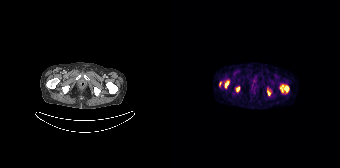
{"modality":"PSMA PET/CT","view":"axial","tracer":"68Ga-PSMA","image_size":[340,168],"boxes_on":"pet_panel","coord_format":"x0,y0,x1,y1","lesion_bboxes":[[280,84,289,92],[224,80,229,88],[236,86,239,91],[267,89,270,95]],"small_foci_centers":[[220,83]]}